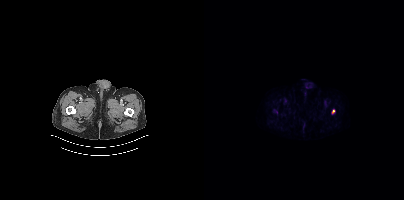
{"modality":"PSMA PET/CT","view":"axial","tracer":"18F","image_size":[404,200],"boxes_on":"pet_panel","coord_format":"x0,y0,x1,y1","lesion_bboxes":[],"small_foci_centers":[[333,111]]}